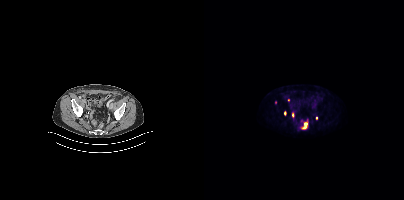
Coordinates are pixels of the whole 404×200 image, on the PET (right) panel. PSMA-avid tumor lesion bounding boxes:
| # | x0 | y0 | x1 | y1 |
|---|---|---|---|---|
| 1 | 301 | 121 | 307 | 129 |
| 2 | 284 | 111 | 286 | 115 |
| 3 | 292 | 113 | 294 | 117 |
Small PSMA-avid foci (2 to 4 PET voxels across) near (center x, center y): (288, 100); (275, 102); (316, 117).
Left: CT. Right: PSMA PET, same axial level, [18F]PSMA-1007 tracer. Slice 85 of 411.